Paired axial CT (left) and PSMA PET (right), 18F tracer.
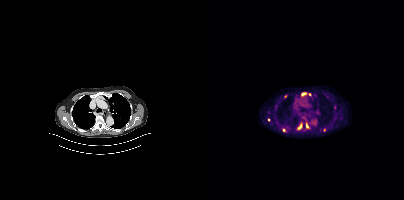
Coordinates are pixels of the whole 404×200 image, on the PET (right) panel. PSMA-avid tumor lesion bounding boxes:
| # | x0 | y0 | x1 | y1 |
|---|---|---|---|---|
| 1 | 297 | 124 | 301 | 129 |
| 2 | 301 | 92 | 306 | 95 |
| 3 | 306 | 123 | 308 | 127 |
Small PSMA-avid foci (2 to 4 PET voxels across) near (center x, center y): (284, 130); (324, 130); (309, 94); (285, 96); (268, 119).